A rectangular block over the head has been blanked out for de-identification. Left: CT. Right: PSMA PET, same axial level, 18F tracer. Acquired on Siemens Biograph mCT Flow 20. PET matrix 200×200, 4.1 mm in-plane voxel size.
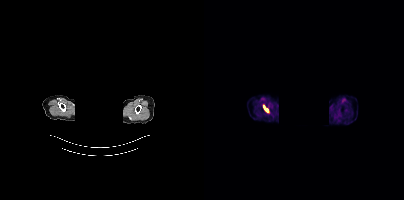
Coordinates are pixels of the whole 404×200 image, on the PET (right) panel. PSMA-avid tumor lesion bounding box (x0,y0,x1,y1): [264,106,267,111].